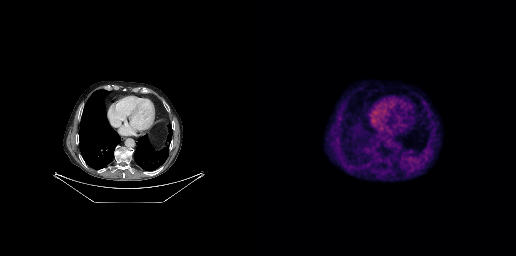
Findings: No PSMA-avid tumor lesions on this slice.
Technique: Left: CT. Right: PSMA PET, same axial level, 18F-PSMA tracer. acquired on GE Discovery 690. slice position z = -500 mm.